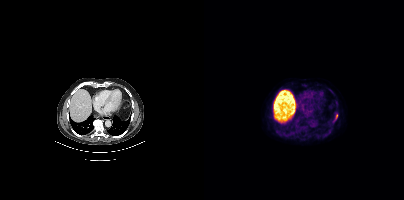
Coordinates are pixels of the whole 404×200 image, on the PET (right) panel. PSMA-avid tumor lesion bounding boxes:
| # | x0 | y0 | x1 | y1 |
|---|---|---|---|---|
| 1 | 333 | 114 | 337 | 121 |
Left: CT. Right: PSMA PET, same axial level, 18F tracer. PET matrix 200×200, 4.1 mm in-plane voxel size.